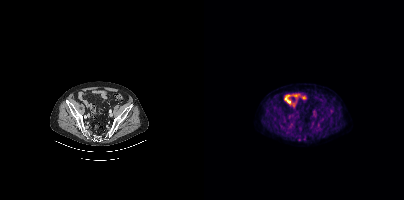
modality: PSMA PET/CT | tracer: [18F]PSMA-1007 | view: axial
Coordinates are pixels of the whole 404×200 image, on the PET (right) panel. Small PSMA-avid focus (2 to 4 PET voxels across) near (center x, center y): (299, 139).